Two-panel axial: CT | PSMA PET, [18F]PSMA-1007 tracer. PET matrix 200×200, 4.1 mm in-plane voxel size.
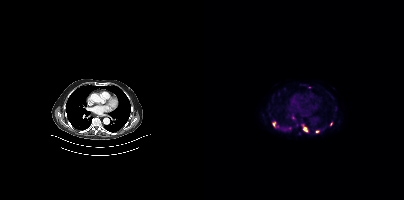
Coordinates are pixels of the whole 404×200 image, on the PET (right) panel. PSMA-avid tumor lesion bounding boxes (x0,y0,x1,y1): [273,122,278,127] [303,125,307,131]. Small PSMA-avid foci (2 to 4 PET voxels across) near (center x, center y): (288, 128) (317, 131) (293, 117) (309, 87) (331, 123).